modality: PSMA PET/CT | tracer: [18F]PSMA-1007 | view: axial
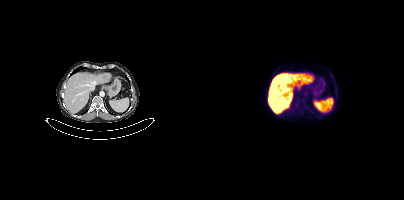
This slice has no annotated PSMA-avid lesion.